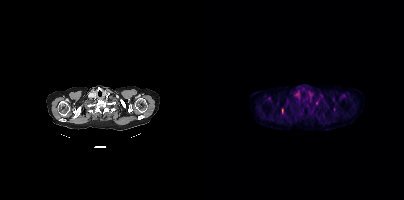
Coordinates are pixels of the whole 404×200 image, on the PET (right) panel. PSMA-avid tumor lesion bounding box (x0,y0,x1,y1): [282,108,283,113].